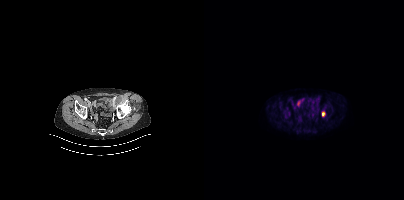
{"image_size":[404,200],"boxes_on":"pet_panel","coord_format":"x0,y0,x1,y1","lesion_bboxes":[[322,112,324,116]],"modality":"PSMA PET/CT","view":"axial","tracer":"18F-PSMA"}